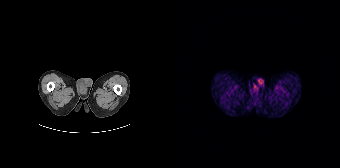
This slice has no annotated PSMA-avid lesion.